Paired axial CT (left) and PSMA PET (right), 18F tracer. Acquired on Siemens Biograph mCT Flow 20.
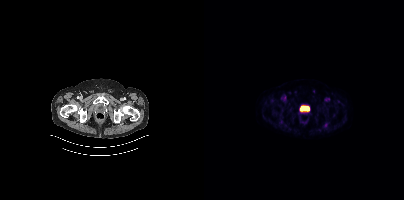
This slice has no annotated PSMA-avid lesion.